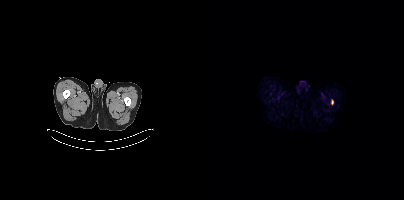
Coordinates are pixels of the whole 404×200 image, on the PET (right) panel. PSMA-avid tumor lesion bounding box (x1, y1, x2, y2): x1=331 y1=100 x2=333 y2=104.